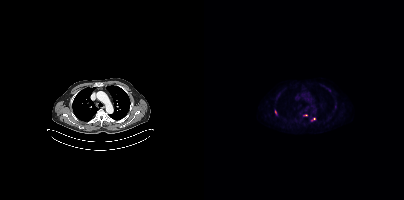
modality: PSMA PET/CT | tracer: 18F | view: axial
Coordinates are pixels of the whole 404×200 image, on the PET (right) panel. (showing 2 of 3 foci) PSMA-avid tumor lesion bounding box (x0,y0,x1,y1): [311,118,315,121]. Small PSMA-avid focus (2 to 4 PET voxels across) near (center x, center y): (275, 112).